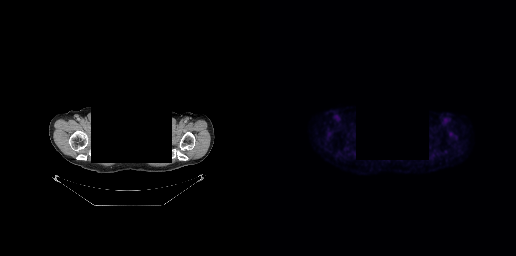
No tumor lesions annotated on this slice.
A rectangle over the head was blacked out to remove identifiable facial features.